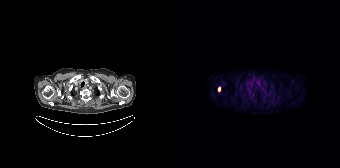
- Two-panel axial: CT | PSMA PET, 18F-PSMA tracer
- acquired on Siemens Biograph 64-4R TruePoint
- slice 136 of 165
- PET matrix 168×168, 4.1 mm in-plane voxel size
Findings: Coordinates are pixels of the whole 340×168 image, on the PET (right) panel. PSMA-avid tumor lesion bounding box (x1, y1, x2, y2): x1=218 y1=87 x2=220 y2=91.